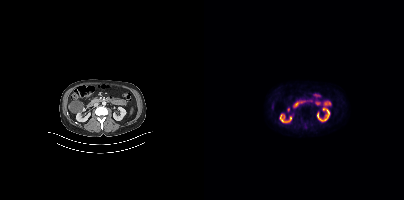
Technique: Left: CT. Right: PSMA PET, same axial level, 18F-PSMA tracer. acquired on Siemens Biograph mCT Flow 20.
Findings: This slice has no annotated PSMA-avid lesion.